Head region blanked for anonymization (face removed). Two-panel axial: CT | PSMA PET, 18F-PSMA tracer.
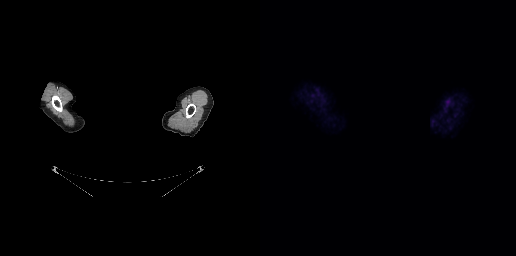
No PSMA-avid tumor lesions on this slice.